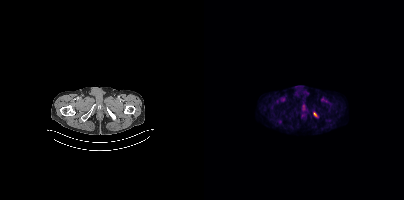
- Paired axial CT (left) and PSMA PET (right), 18F tracer
- slice 40 of 407
- PET matrix 200×200, 4.1 mm in-plane voxel size
Findings: Coordinates are pixels of the whole 404×200 image, on the PET (right) panel. Small PSMA-avid focus (2 to 4 PET voxels across) near (center x, center y): (314, 113).